Paired axial CT (left) and PSMA PET (right), 18F tracer.
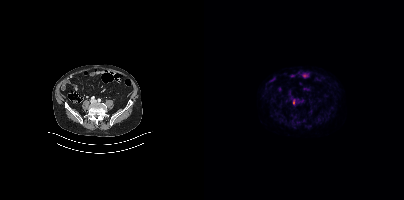
Coordinates are pixels of the whole 404×200 image, on the PET (right) panel. Small PSMA-avid focus (2 to 4 PET voxels across) near (center x, center y): (293, 101).